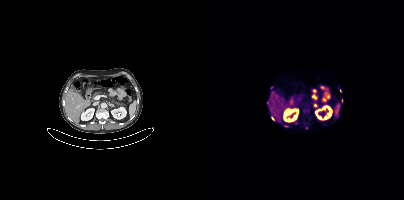
Coordinates are pixels of the whole 404×200 image, on the PET (right) panel. (showing 6 of 10 foci) Small PSMA-avid foci (2 to 4 PET voxels across) near (center x, center y): (268, 102); (315, 105); (271, 87); (271, 118); (286, 125); (306, 127).